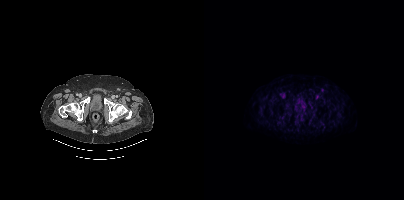
Coordinates are pixels of the whole 404×200 image, on the PET (right) panel. Small PSMA-avid focus (2 to 4 PET voxels across) near (center x, center y): (322, 89).